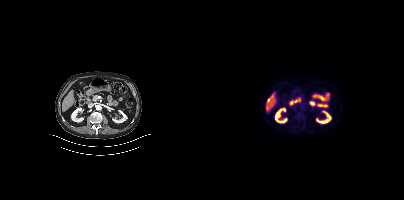
- Left: CT. Right: PSMA PET, same axial level, 18F tracer
- slice 199 of 423
- PET matrix 200×200, 4.1 mm in-plane voxel size
Findings: No PSMA-avid tumor lesions on this slice.